modality: PSMA PET/CT | tracer: 68Ga-PSMA | view: axial
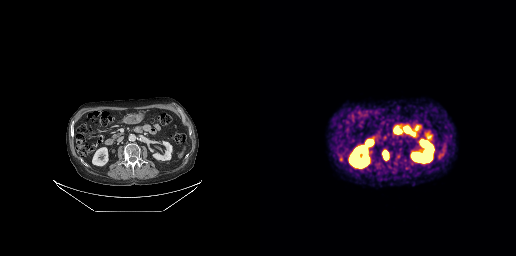
Coordinates are pixels of the whole 516×256 image, on the PET (right) panel. PSMA-avid tumor lesion bounding box (x0,y0,x1,y1): [383,151,388,158]. Small PSMA-avid focus (2 to 4 PET voxels across) near (center x, center y): (341, 159).